Paired axial CT (left) and PSMA PET (right), 18F tracer. Acquired on Siemens Biograph mCT Flow 20. Slice 63 of 395.
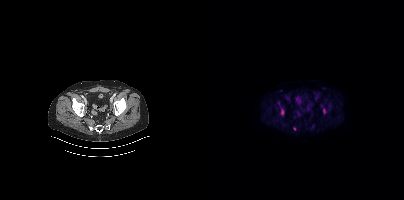
Coordinates are pixels of the whole 404×200 image, on the PET (right) panel. PSMA-avid tumor lesion bounding boxes (partial; 1 more focus not listed):
| # | x0 | y0 | x1 | y1 |
|---|---|---|---|---|
| 1 | 281 | 109 | 283 | 115 |
Small PSMA-avid focus (2 to 4 PET voxels across) near (center x, center y): (294, 129).